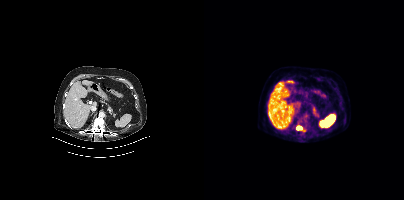
Technique: Paired axial CT (left) and PSMA PET (right), 18F-PSMA tracer.
Findings: Coordinates are pixels of the whole 404×200 image, on the PET (right) panel. PSMA-avid tumor lesion bounding box (x1, y1, x2, y2): x1=297 y1=126 x2=302 y2=129.